Technique: Paired axial CT (left) and PSMA PET (right), 18F tracer. slice position z = -993 mm.
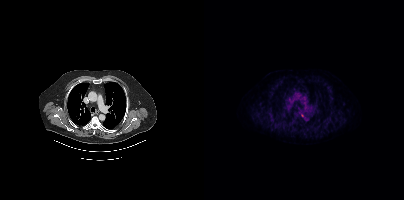
Findings: Coordinates are pixels of the whole 404×200 image, on the PET (right) panel. PSMA-avid tumor lesion bounding box (x0, y0)-(x1, y1): (301, 113)-(303, 117).